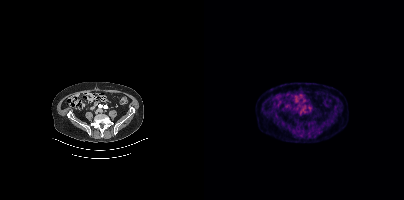
{"image_size":[404,200],"boxes_on":"pet_panel","coord_format":"x0,y0,x1,y1","psma_avid_lesions":false,"modality":"PSMA PET/CT","view":"axial","tracer":"18F"}